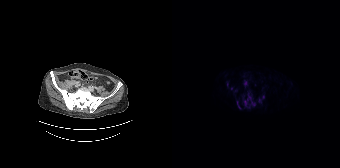
Coordinates are pixels of the whole 340×168 image, on the PET (right) panel. (showing 5 of 6 foci) PSMA-avid tumor lesion bounding boxes (x0, y0)-(x1, y1): (237, 101)-(241, 109) | (244, 99)-(248, 105). Small PSMA-avid foci (2 to 4 PET voxels across) near (center x, center y): (253, 103) | (250, 98) | (231, 88).